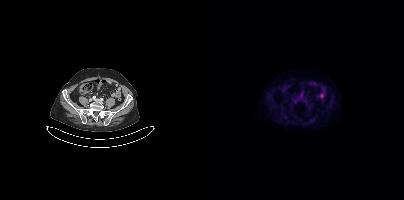
Technique: Left: CT. Right: PSMA PET, same axial level, 18F-PSMA tracer. acquired on Siemens Biograph mCT Flow 20.
Findings: No PSMA-avid tumor lesions on this slice.